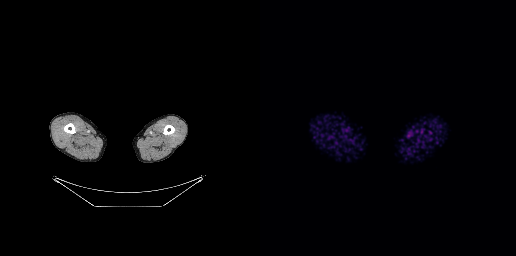
Technique: Paired axial CT (left) and PSMA PET (right), 18F-PSMA tracer. acquired on GE Discovery 690.
Findings: Negative for PSMA-avid disease on this slice.